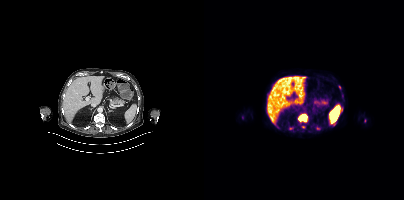
{"modality":"PSMA PET/CT","view":"axial","tracer":"[18F]PSMA-1007","image_size":[404,200],"boxes_on":"pet_panel","coord_format":"x0,y0,x1,y1","partial":true,"lesion_bboxes":[[298,114,307,121],[316,126,320,129],[289,127,293,129],[339,103,342,107]],"small_foci_centers":[[303,127],[334,124],[339,87]]}